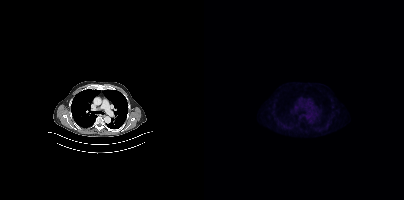
No tumor lesions annotated on this slice.